modality: PSMA PET/CT | tracer: [18F]PSMA-1007 | view: axial | PET matrix: 256×256 | deidentification: rectangular block over head set to black
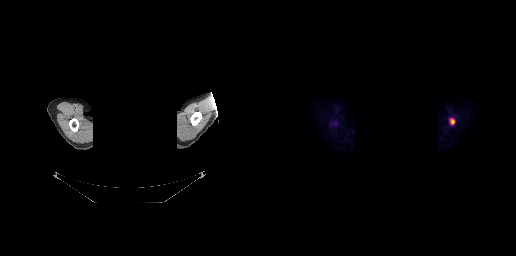
Coordinates are pixels of the whole 516×256 image, on the PET (right) panel. PSMA-avid tumor lesion bounding box (x1, y1, x2, y2): x1=448 y1=117 x2=455 y2=125.